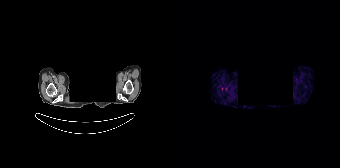
Paired axial CT (left) and PSMA PET (right), 68Ga-PSMA tracer. Slice 171 of 195. Head region blanked for anonymization (face removed). Only PSMA-avid lesion pieces thinner than 2 PET voxels on this slice (not listed).